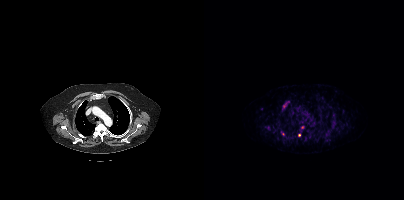
Paired axial CT (left) and PSMA PET (right), [68Ga]Ga-PSMA-11 tracer. Slice 323 of 444. Coordinates are pixels of the whole 404×200 image, on the PET (right) panel. PSMA-avid tumor lesion bounding box (x1, y1, x2, y2): x1=282 y1=101 x2=289 y2=109. Small PSMA-avid foci (2 to 4 PET voxels across) near (center x, center y): (302, 127) | (299, 134) | (283, 134).